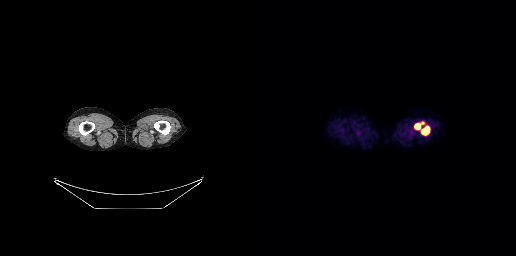
Paired axial CT (left) and PSMA PET (right), 18F tracer. Slice 35 of 371.
Coordinates are pixels of the whole 516×256 image, on the PET (right) panel. PSMA-avid tumor lesion bounding boxes:
| # | x0 | y0 | x1 | y1 |
|---|---|---|---|---|
| 1 | 414 | 122 | 429 | 135 |